Two-panel axial: CT | PSMA PET, [18F]PSMA-1007 tracer. Slice 298 of 450.
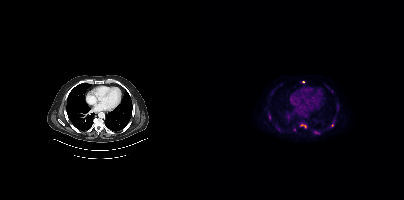
Coordinates are pixels of the whole 404×200 image, on the PET (right) panel. PSMA-avid tumor lesion bounding boxes (partial; 1 more focus not listed):
| # | x0 | y0 | x1 | y1 |
|---|---|---|---|---|
| 1 | 313 | 131 | 319 | 134 |
| 2 | 268 | 115 | 270 | 119 |
| 3 | 301 | 125 | 305 | 126 |
Small PSMA-avid foci (2 to 4 PET voxels across) near (center x, center y): (303, 81); (332, 125); (294, 129).